modality: PSMA PET/CT | tracer: [18F]PSMA-1007 | view: axial | PET matrix: 200×200
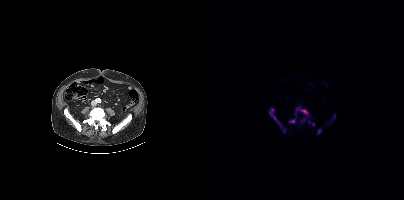
Coordinates are pixels of the whole 404×200 image, on the PET (right) panel. PSMA-avid tumor lesion bounding boxes (x1, y1, x2, y2): x1=269 y1=108 x2=282 y2=129 / x1=295 y1=107 x2=308 y2=114 / x1=289 y1=119 x2=295 y2=123 / x1=318 y1=129 x2=321 y2=133. Small PSMA-avid foci (2 to 4 PET voxels across) near (center x, center y): (313, 124) / (284, 130) / (334, 116) / (304, 119) / (308, 121) / (301, 121).